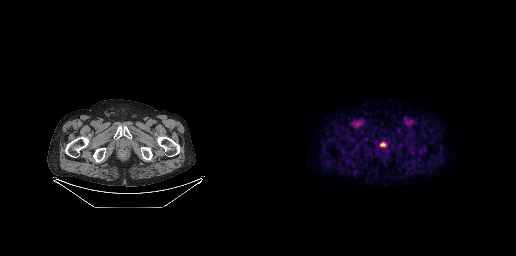
{"modality":"PSMA PET/CT","view":"axial","tracer":"18F-PSMA","image_size":[516,256],"boxes_on":"pet_panel","coord_format":"x0,y0,x1,y1","lesion_bboxes":[[381,143,385,145]]}